- Left: CT. Right: PSMA PET, same axial level, 18F tracer
- acquired on Siemens Biograph mCT Flow 20
- slice position z = -879 mm
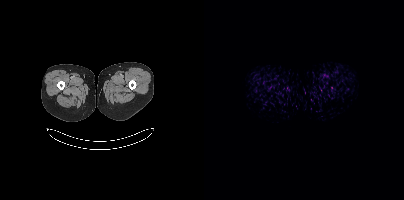
Findings: No tumor lesions annotated on this slice.